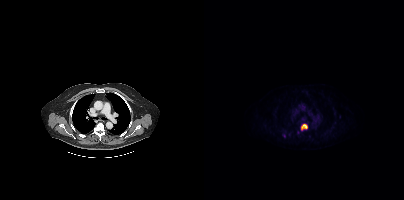
Left: CT. Right: PSMA PET, same axial level, [18F]PSMA-1007 tracer.
Coordinates are pixels of the whole 404×200 image, on the PET (right) panel. PSMA-avid tumor lesion bounding boxes (partial; 1 more focus not listed):
| # | x0 | y0 | x1 | y1 |
|---|---|---|---|---|
| 1 | 301 | 124 | 307 | 129 |
Small PSMA-avid focus (2 to 4 PET voxels across) near (center x, center y): (284, 135).